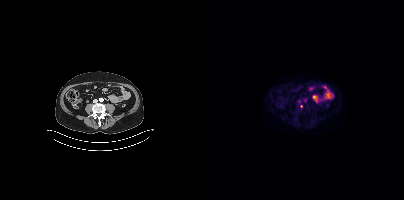
modality: PSMA PET/CT | tracer: [18F]PSMA-1007 | view: axial
Coordinates are pixels of the whole 404×200 image, on the PET (right) panel. Small PSMA-avid focus (2 to 4 PET voxels across) near (center x, center y): (301, 106).